Left: CT. Right: PSMA PET, same axial level, [18F]PSMA-1007 tracer. Slice position z = -1085 mm. PET matrix 200×200, 4.1 mm in-plane voxel size.
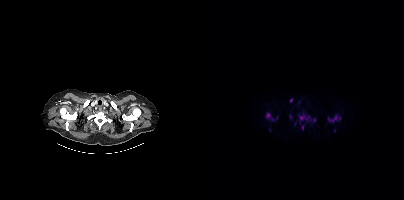
Coordinates are pixels of the whole 404×200 image, on the PET (right) panel. PSMA-avid tumor lesion bounding boxes (partial; 4 more foci not listed):
| # | x0 | y0 | x1 | y1 |
|---|---|---|---|---|
| 1 | 265 | 112 | 274 | 120 |
| 2 | 299 | 115 | 309 | 120 |
| 3 | 328 | 115 | 337 | 121 |
| 4 | 290 | 98 | 292 | 102 |
| 5 | 302 | 125 | 303 | 129 |
Small PSMA-avid foci (2 to 4 PET voxels across) near (center x, center y): (314, 119); (276, 117); (339, 118); (289, 116); (334, 130).